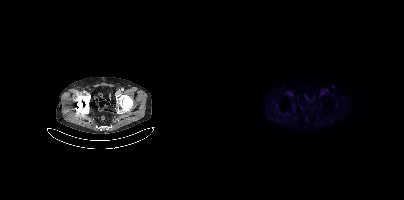
No PSMA-avid tumor lesions on this slice.